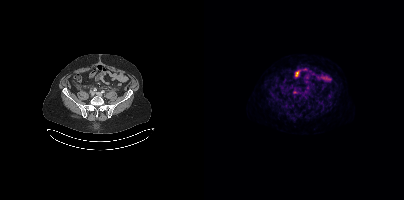
Left: CT. Right: PSMA PET, same axial level, [18F]PSMA-1007 tracer. Acquired on Siemens Biograph mCT Flow 20. PET matrix 200×200, 4.1 mm in-plane voxel size.
Coordinates are pixels of the whole 404×200 image, on the PET (right) panel. PSMA-avid tumor lesion bounding boxes:
| # | x0 | y0 | x1 | y1 |
|---|---|---|---|---|
| 1 | 303 | 96 | 307 | 100 |
Small PSMA-avid focus (2 to 4 PET voxels across) near (center x, center y): (294, 95).